modality: PSMA PET/CT | tracer: 18F | view: axial | PET matrix: 200×200
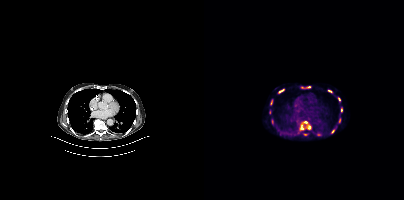
Coordinates are pixels of the whole 404×200 image, on the PET (right) panel. (showing 10 of 12 foci) PSMA-avid tumor lesion bounding boxes (x1, y1, x2, y2): x1=299 y1=121 x2=311 y2=130 | x1=300 y1=86 x2=311 y2=89 | x1=278 y1=89 x2=284 y2=93 | x1=328 y1=90 x2=332 y2=93 | x1=341 y1=107 x2=342 y2=112 | x1=338 y1=97 x2=340 y2=101 | x1=270 y1=99 x2=272 y2=104 | x1=331 y1=129 x2=334 y2=133 | x1=339 y1=118 x2=340 y2=122. Small PSMA-avid focus (2 to 4 PET voxels across) near (center x, center y): (305, 134).